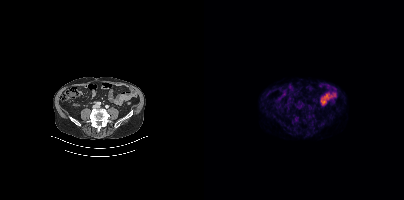
{"image_size":[404,200],"boxes_on":"pet_panel","coord_format":"x0,y0,x1,y1","psma_avid_lesions":false,"modality":"PSMA PET/CT","view":"axial","tracer":"[18F]PSMA-1007"}